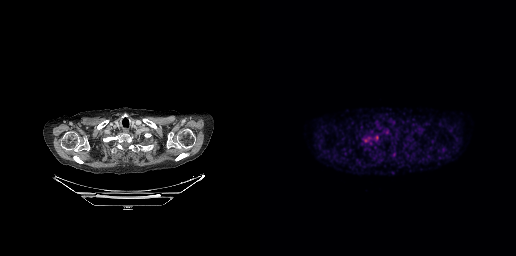
{"modality":"PSMA PET/CT","view":"axial","tracer":"18F-PSMA","image_size":[516,256],"boxes_on":"pet_panel","coord_format":"x0,y0,x1,y1","lesion_bboxes":[[363,137,371,142],[374,135,378,140]],"small_foci_centers":[[370,143]]}